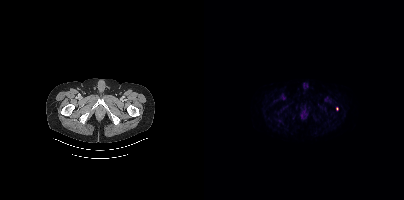
{"modality":"PSMA PET/CT","view":"axial","tracer":"18F","image_size":[404,200],"boxes_on":"pet_panel","coord_format":"x0,y0,x1,y1","lesion_bboxes":[],"small_foci_centers":[[337,108]]}